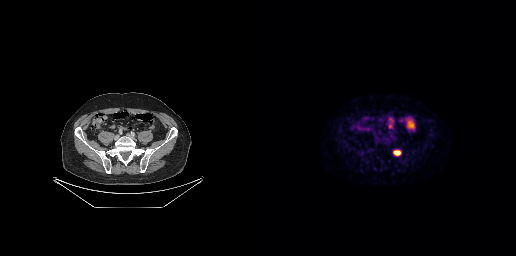
{"modality":"PSMA PET/CT","view":"axial","tracer":"[18F]PSMA-1007","image_size":[516,256],"boxes_on":"pet_panel","coord_format":"x0,y0,x1,y1","lesion_bboxes":[[393,150,401,155]]}